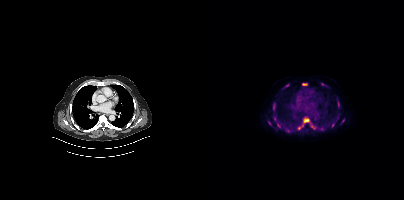
modality: PSMA PET/CT | tracer: 18F | view: axial | PET matrix: 200×200
Coordinates are pixels of the whole 404×200 image, on the PET (right) panel. PSMA-avid tumor lesion bounding boxes (x0, y0)-(x1, y1): (298, 118)-(309, 129) / (310, 124)-(318, 129) / (337, 99)-(339, 108) / (273, 103)-(275, 110) / (302, 83)-(307, 85) / (331, 123)-(334, 127) / (277, 123)-(280, 127) / (285, 84)-(289, 86). Small PSMA-avid foci (2 to 4 PET voxels across) near (center x, center y): (274, 118) / (322, 84) / (343, 120) / (269, 122) / (337, 117) / (285, 129).